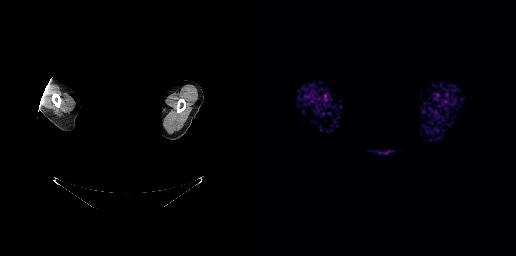
Paired axial CT (left) and PSMA PET (right), [68Ga]Ga-PSMA-11 tracer. Slice position z = -181 mm. PET matrix 256×256, 2.7 mm in-plane voxel size. Facial anatomy redacted by setting a rectangular region of the head to black. This slice has no annotated PSMA-avid lesion.